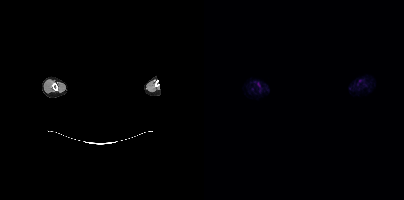
Head region blanked for anonymization (face removed). Left: CT. Right: PSMA PET, same axial level, 18F-PSMA tracer. No tumor lesions annotated on this slice.